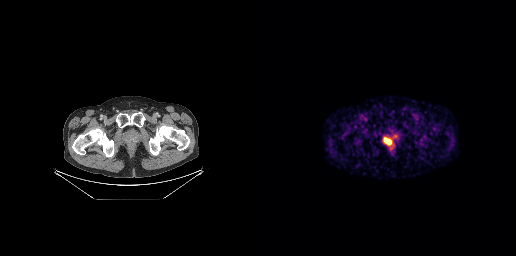
{"modality":"PSMA PET/CT","view":"axial","tracer":"[68Ga]Ga-PSMA-11","image_size":[516,256],"boxes_on":"pet_panel","coord_format":"x0,y0,x1,y1","lesion_bboxes":[[384,137,391,144]]}